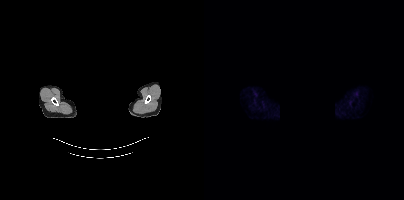
A rectangle over the head was blacked out to remove identifiable facial features. Two-panel axial: CT | PSMA PET, 68Ga tracer. Slice 365 of 409. No PSMA-avid tumor lesions on this slice.